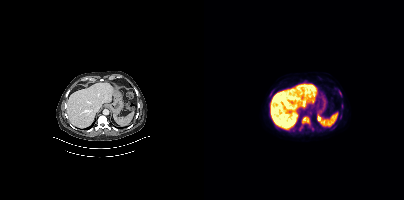
Two-panel axial: CT | PSMA PET, 18F tracer. PET matrix 200×200, 4.1 mm in-plane voxel size. Coordinates are pixels of the whole 404×200 image, on the PET (right) panel. (showing 6 of 7 foci) PSMA-avid tumor lesion bounding boxes (x0, y0)-(x1, y1): (301, 116)-(310, 125) / (310, 126)-(314, 131) / (298, 126)-(302, 131) / (341, 104)-(343, 108) / (339, 91)-(341, 95). Small PSMA-avid focus (2 to 4 PET voxels across) near (center x, center y): (340, 117).